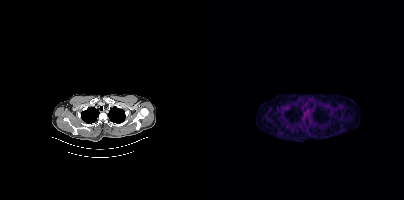
{"modality":"PSMA PET/CT","view":"axial","tracer":"18F-PSMA","image_size":[404,200],"boxes_on":"pet_panel","coord_format":"x0,y0,x1,y1","psma_avid_lesions":false}